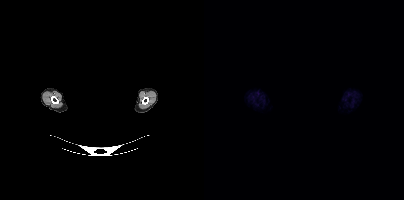
No PSMA-avid tumor lesions on this slice. De-identified by setting a box covering the face to black before release. Left: CT. Right: PSMA PET, same axial level, 18F tracer. Acquired on Siemens Biograph mCT Flow 20. Slice 392 of 405. PET matrix 200×200, 4.1 mm in-plane voxel size.